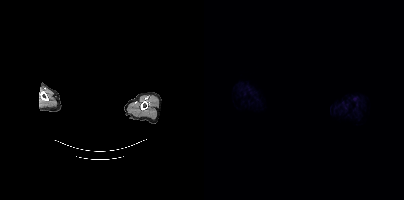
A rectangle over the head was blacked out to remove identifiable facial features.
Negative for PSMA-avid disease on this slice.